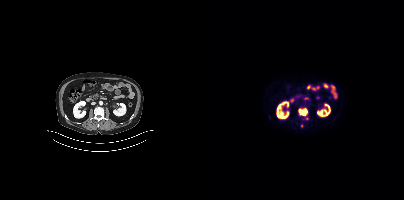
Coordinates are pixels of the whole 404×200 image, on the PET (right) panel. (showing 1 of 3 foci) PSMA-avid tumor lesion bounding box (x1, y1, x2, y2): x1=298 y1=108 x2=307 y2=115.